Paired axial CT (left) and PSMA PET (right), 18F-PSMA tracer. Acquired on Siemens Biograph mCT Flow 20.
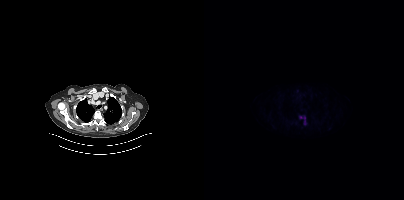
Coordinates are pixels of the whole 404×200 image, on the PET (right) panel. PSMA-avid tumor lesion bounding boxes:
| # | x0 | y0 | x1 | y1 |
|---|---|---|---|---|
| 1 | 300 | 116 | 305 | 124 |